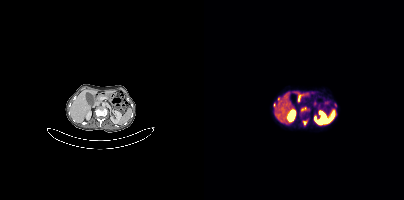
Coordinates are pixels of the whole 404×200 image, on the PET (right) panel. (showing 3 of 5 foci) PSMA-avid tumor lesion bounding box (x0,y0,x1,y1): [301,108,305,110]. Small PSMA-avid foci (2 to 4 PET voxels across) near (center x, center y): (304, 122), (335, 104). Paired axial CT (left) and PSMA PET (right), 68Ga-PSMA tracer. Acquired on Siemens Biograph mCT Flow 20. Slice 175 of 393. PET matrix 200×200, 4.1 mm in-plane voxel size.